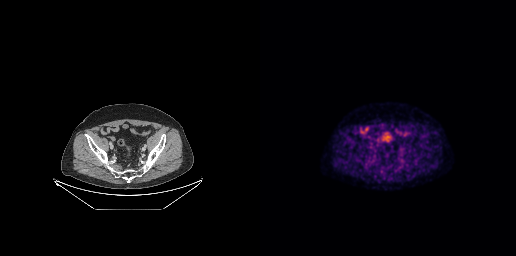
modality: PSMA PET/CT | tracer: 18F | view: axial
Negative for PSMA-avid disease on this slice.